Left: CT. Right: PSMA PET, same axial level, [18F]PSMA-1007 tracer. Slice position z = 288 mm. PET matrix 200×200, 4.1 mm in-plane voxel size.
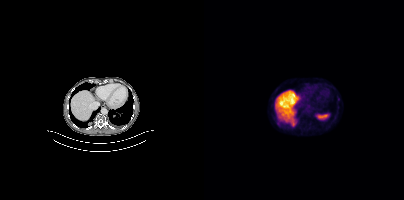
Coordinates are pixels of the whole 404×200 image, on the PET (right) panel. (showing 2 of 3 foci) PSMA-avid tumor lesion bounding boxes (x0,y0,x1,y1): [290,118,296,126] [317,115,320,119].